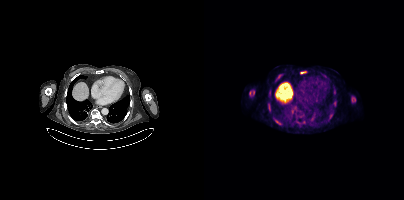
Coordinates are pixels of the whole 404×200 image, on the PET (right) panel. (showing 8 of 9 foci) PSMA-avid tumor lesion bounding boxes (x0, y0)-(x1, y1): (249, 90)-(254, 95); (351, 97)-(355, 102); (274, 119)-(280, 124); (268, 104)-(270, 110); (300, 71)-(306, 73); (328, 116)-(330, 120). Small PSMA-avid foci (2 to 4 PET voxels across) near (center x, center y): (280, 75); (277, 78).